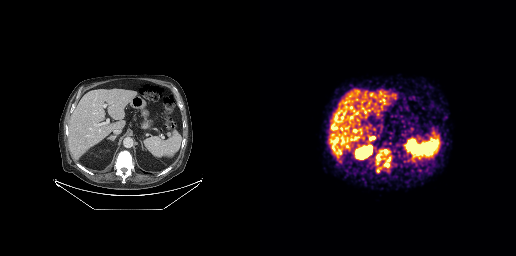
{"modality":"PSMA PET/CT","view":"axial","tracer":"68Ga","image_size":[516,256],"boxes_on":"pet_panel","coord_format":"x0,y0,x1,y1","partial":true,"lesion_bboxes":[[376,149,391,167]],"small_foci_centers":[[378,170]]}